Paired axial CT (left) and PSMA PET (right), [68Ga]Ga-PSMA-11 tracer. Acquired on Siemens Biograph 64-4R TruePoint.
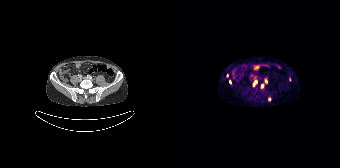
Coordinates are pixels of the whole 340×168 image, on the PET (right) panel. PSMA-avid tumor lesion bounding boxes (partial; 2 more foci not listed):
| # | x0 | y0 | x1 | y1 |
|---|---|---|---|---|
| 1 | 253 | 81 | 256 | 85 |
| 2 | 265 | 79 | 267 | 83 |
Small PSMA-avid foci (2 to 4 PET voxels across) near (center x, center y): (262, 86); (229, 81); (269, 99).